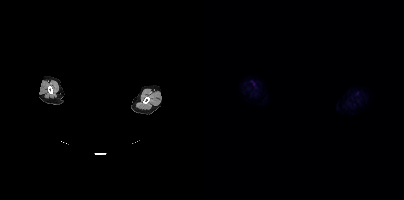
No tumor lesions annotated on this slice.
modality: PSMA PET/CT | tracer: 18F | view: axial | PET matrix: 200×200 | deidentification: head region blanked (face removed)